modality: PSMA PET/CT | tracer: 18F-PSMA | view: axial | PET matrix: 200×200
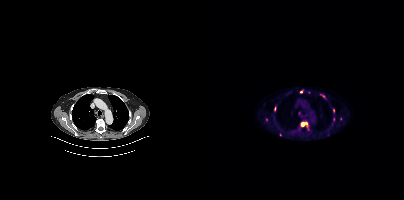
Coordinates are pixels of the whole 404×200 image, on the PET (right) panel. (showing 7 of 9 foci) PSMA-avid tumor lesion bounding boxes (x1, y1, x2, y2): x1=300 y1=121 x2=307 y2=126 | x1=320 y1=94 x2=325 y2=97. Small PSMA-avid foci (2 to 4 PET voxels across) near (center x, center y): (301, 91) | (274, 108) | (333, 110) | (266, 119) | (280, 134).